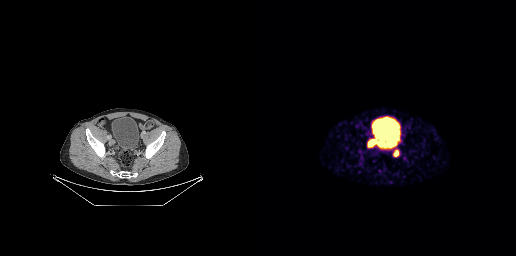
{"modality":"PSMA PET/CT","view":"axial","tracer":"68Ga-PSMA","image_size":[516,256],"boxes_on":"pet_panel","coord_format":"x0,y0,x1,y1","lesion_bboxes":[[368,140,374,146],[393,150,398,155]]}